Paired axial CT (left) and PSMA PET (right), 18F tracer. Acquired on Siemens Biograph mCT Flow 20. PET matrix 200×200, 4.1 mm in-plane voxel size.
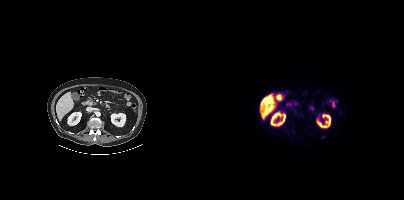
Coordinates are pixels of the whole 404×200 image, on the PET (right) panel. Small PSMA-avid focus (2 to 4 PET voxels across) near (center x, center y): (324, 136).